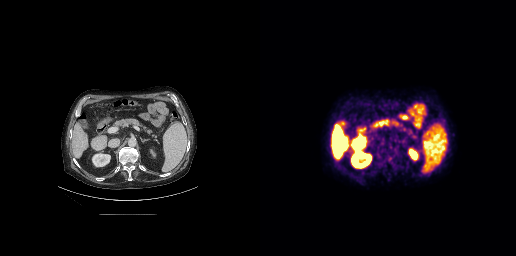
Coordinates are pixels of the whole 516×256 image, on the PET (right) panel. PSMA-avid tumor lesion bounding box (x0,y0,x1,y1): [380,160,391,168]. Small PSMA-avid focus (2 to 4 PET voxels across) near (center x, center y): (384, 170).